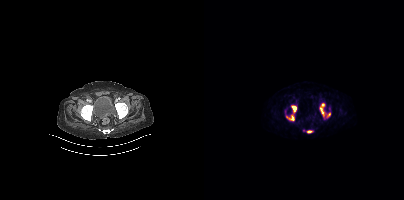
modality: PSMA PET/CT | tracer: [68Ga]Ga-PSMA-11 | view: axial
No PSMA-avid tumor lesions on this slice.